Left: CT. Right: PSMA PET, same axial level, 18F tracer. Slice position z = 472 mm. A rectangle over the head was blacked out to remove identifiable facial features.
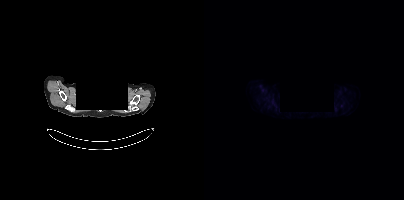
No PSMA-avid tumor lesions on this slice.